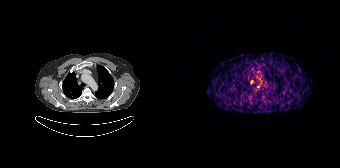
{"image_size":[340,168],"boxes_on":"pet_panel","coord_format":"x0,y0,x1,y1","lesion_bboxes":[],"small_foci_centers":[[251,81]],"modality":"PSMA PET/CT","view":"axial","tracer":"[68Ga]Ga-PSMA-11"}